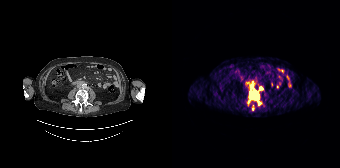
Findings: Coordinates are pixels of the whole 340×168 image, on the PET (right) panel. PSMA-avid tumor lesion bounding box (x0, y0)-(x1, y1): (249, 83)-(261, 105). Small PSMA-avid foci (2 to 4 PET voxels across) near (center x, center y): (260, 88) / (248, 102) / (252, 108).
- Two-panel axial: CT | PSMA PET, [68Ga]Ga-PSMA-11 tracer
- PET matrix 168×168, 4.1 mm in-plane voxel size